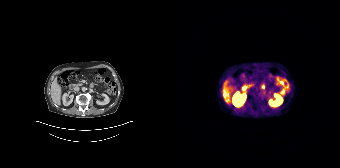
Paired axial CT (left) and PSMA PET (right), 68Ga-PSMA tracer. Slice 83 of 165. PET matrix 168×168, 4.1 mm in-plane voxel size. No tumor lesions annotated on this slice.